- Paired axial CT (left) and PSMA PET (right), 68Ga-PSMA tracer
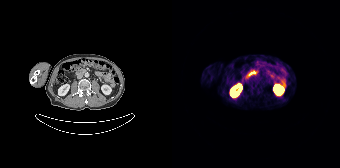
Findings: This slice has no annotated PSMA-avid lesion.